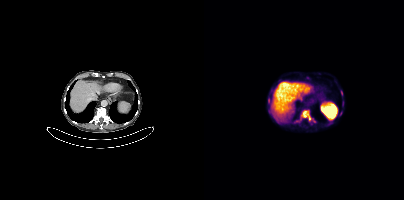
- Two-panel axial: CT | PSMA PET, 18F-PSMA tracer
- slice position z = 52 mm
Findings: Coordinates are pixels of the whole 404×200 image, on the PET (right) panel. (showing 1 of 2 foci) PSMA-avid tumor lesion bounding box (x0,y0,x1,y1): [301,110,311,120].